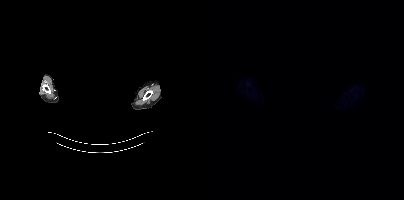
Two-panel axial: CT | PSMA PET, 18F-PSMA tracer. Slice position z = -376 mm. Head region blanked for anonymization (face removed). This slice has no annotated PSMA-avid lesion.